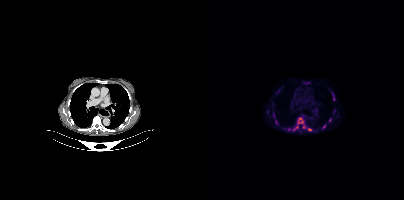
Findings: Coordinates are pixels of the whole 404×200 image, on the PET (right) panel. PSMA-avid tumor lesion bounding boxes (x0, y0)-(x1, y1): (292, 117)-(311, 131) / (273, 112)-(274, 116). Small PSMA-avid foci (2 to 4 PET voxels across) near (center x, center y): (333, 98) / (276, 121) / (332, 93) / (267, 111) / (324, 126) / (289, 129) / (329, 120).
Technique: Paired axial CT (left) and PSMA PET (right), 18F tracer. slice 248 of 375.